deidentification: rectangular block over head set to black | modality: PSMA PET/CT | tracer: 18F-PSMA | view: axial
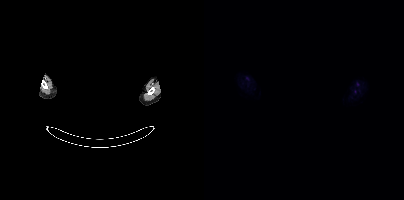
No tumor lesions annotated on this slice.